Technique: Paired axial CT (left) and PSMA PET (right), [18F]PSMA-1007 tracer. PET matrix 200×200, 4.1 mm in-plane voxel size.
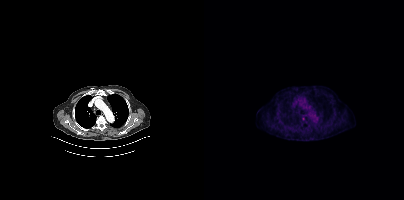
Findings: Coordinates are pixels of the whole 404×200 image, on the PET (right) panel. Small PSMA-avid focus (2 to 4 PET voxels across) near (center x, center y): (303, 118).